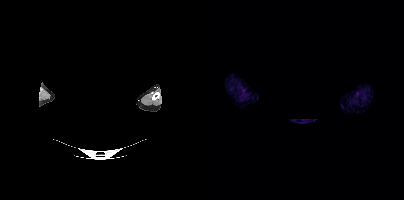
Technique: Left: CT. Right: PSMA PET, same axial level, 18F tracer. slice 400 of 409.
Note: Face de-identified by blanking a block of the head.
Findings: This slice has no annotated PSMA-avid lesion.